- Two-panel axial: CT | PSMA PET, 18F-PSMA tracer
- acquired on Siemens Biograph mCT Flow 20
- slice position z = -1364 mm
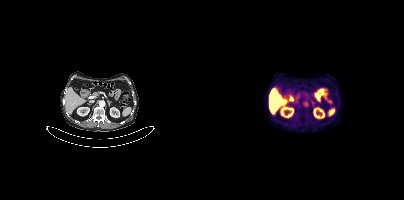
Findings: This slice has no annotated PSMA-avid lesion.